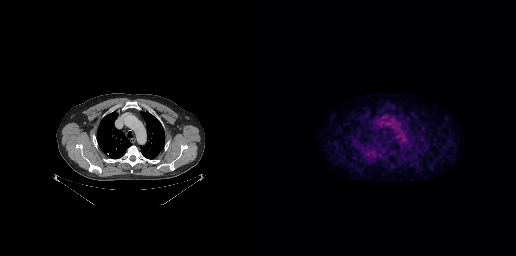
Negative for PSMA-avid disease on this slice.
modality: PSMA PET/CT | tracer: 18F-PSMA | view: axial | PET matrix: 256×256